Paired axial CT (left) and PSMA PET (right), 18F tracer. Acquired on Siemens Biograph mCT Flow 20. Slice position z = -1038 mm.
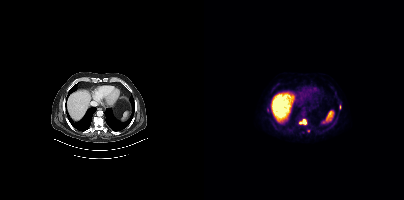
Coordinates are pixels of the whole 404×200 image, on the PET (right) panel. PSMA-avid tumor lesion bounding box (x0,y0,x1,y1): [299,119,306,124]. Small PSMA-avid foci (2 to 4 PET voxels across) near (center x, center y): (308, 131); (268, 110); (303, 132); (340, 107).